Two-panel axial: CT | PSMA PET, 18F-PSMA tracer. Acquired on Siemens Biograph mCT Flow 20. Slice 277 of 423. PET matrix 200×200, 4.1 mm in-plane voxel size.
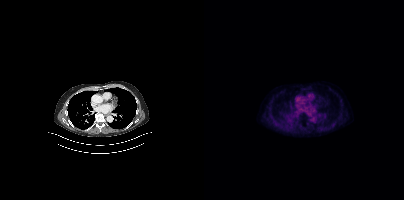
No PSMA-avid tumor lesions on this slice.